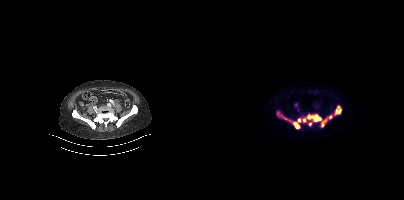
{"modality":"PSMA PET/CT","view":"axial","tracer":"68Ga-PSMA","image_size":[404,200],"boxes_on":"pet_panel","coord_format":"x0,y0,x1,y1","lesion_bboxes":[[307,114,321,125],[320,115,332,127],[334,105,341,115],[290,120,300,128],[276,110,281,117],[283,116,289,121],[303,118,305,122]],"small_foci_centers":[[299,120]]}